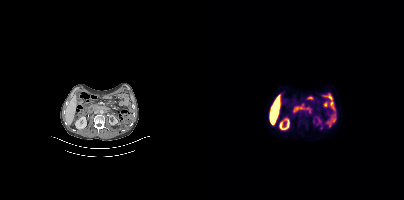
Left: CT. Right: PSMA PET, same axial level, 18F-PSMA tracer. Acquired on Siemens Biograph mCT Flow 20. Slice position z = -1324 mm. Coordinates are pixels of the whole 404×200 image, on the PET (right) panel. Small PSMA-avid focus (2 to 4 PET voxels across) near (center x, center y): (303, 105).